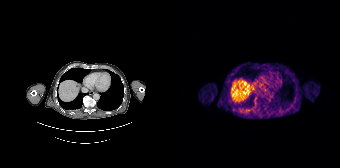
Technique: Two-panel axial: CT | PSMA PET, [68Ga]Ga-PSMA-11 tracer. acquired on Siemens Biograph 64-4R TruePoint.
Findings: Coordinates are pixels of the whole 340×168 image, on the PET (right) panel. Small PSMA-avid focus (2 to 4 PET voxels across) near (center x, center y): (269, 100).